- Left: CT. Right: PSMA PET, same axial level, [18F]PSMA-1007 tracer
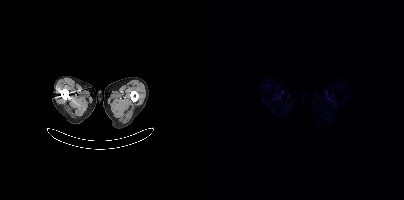
Findings: This slice has no annotated PSMA-avid lesion.